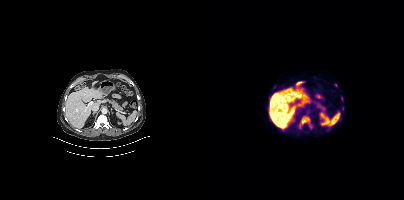
{"modality":"PSMA PET/CT","view":"axial","tracer":"[18F]PSMA-1007","image_size":[404,200],"boxes_on":"pet_panel","coord_format":"x0,y0,x1,y1","lesion_bboxes":[[299,116,312,129],[342,106,343,110]],"small_foci_centers":[[335,85],[341,98]]}